Technique: Two-panel axial: CT | PSMA PET, 18F-PSMA tracer. acquired on Siemens Biograph mCT Flow 20. PET matrix 200×200, 4.1 mm in-plane voxel size.
Note: Facial anatomy redacted by setting a rectangular region of the head to black.
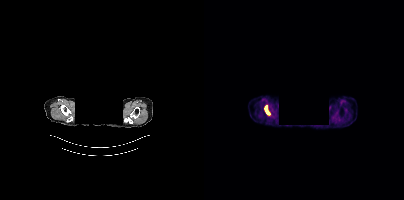
Findings: Coordinates are pixels of the whole 404×200 image, on the PET (right) panel. PSMA-avid tumor lesion bounding box (x1, y1, x2, y2): x1=265 y1=106 x2=268 y2=113.